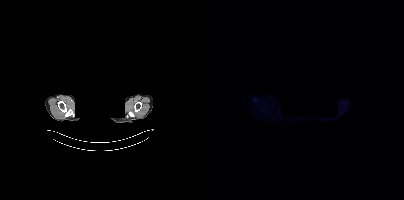
No tumor lesions annotated on this slice. Paired axial CT (left) and PSMA PET (right), [18F]PSMA-1007 tracer. De-identified by setting a box covering the face to black before release.